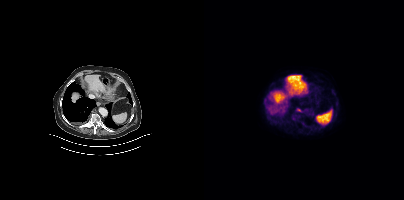
Only PSMA-avid lesion pieces thinner than 2 PET voxels on this slice (not listed). Two-panel axial: CT | PSMA PET, 18F-PSMA tracer.